- Paired axial CT (left) and PSMA PET (right), 18F tracer
- acquired on Siemens Biograph mCT Flow 20
- PET matrix 200×200, 4.1 mm in-plane voxel size
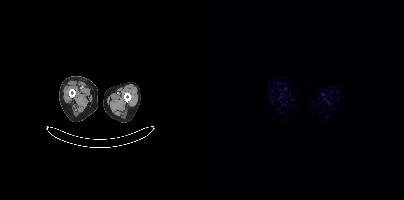
Findings: Negative for PSMA-avid disease on this slice.